Two-panel axial: CT | PSMA PET, 18F-PSMA tracer. PET matrix 200×200, 4.1 mm in-plane voxel size.
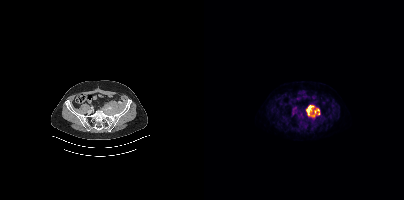
Coordinates are pixels of the whole 404×200 image, on the PET (right) panel. PSMA-avid tumor lesion bounding boxes:
| # | x0 | y0 | x1 | y1 |
|---|---|---|---|---|
| 1 | 306 | 105 | 320 | 117 |